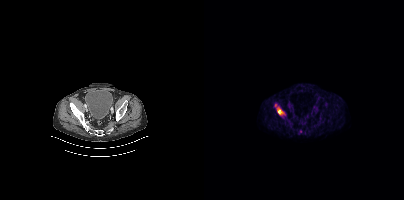
{"image_size":[404,200],"boxes_on":"pet_panel","coord_format":"x0,y0,x1,y1","lesion_bboxes":[[277,108,283,114]],"modality":"PSMA PET/CT","view":"axial","tracer":"18F"}